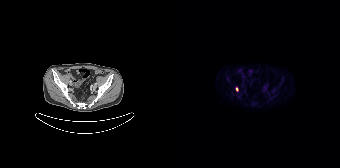
Coordinates are pixels of the whole 340×168 image, on the PET (right) panel. PSMA-avid tumor lesion bounding box (x0,y0,x1,y1): [236,87,238,91].